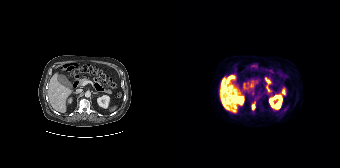
modality: PSMA PET/CT | tracer: 18F-PSMA | view: axial | PET matrix: 168×168
Coordinates are pixels of the whole 340×168 image, on the PET (right) panel. PSMA-avid tumor lesion bounding box (x0,y0,x1,y1): [252,103,254,108].